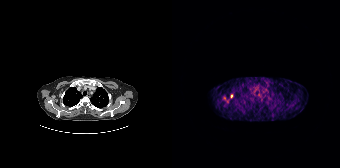
Coordinates are pixels of the whole 340×168 image, on the PET (right) panel. (showing 2 of 3 foci) Small PSMA-avid foci (2 to 4 PET voxels across) near (center x, center y): (231, 95) / (224, 98). Two-panel axial: CT | PSMA PET, [68Ga]Ga-PSMA-11 tracer. Acquired on Siemens Biograph 64-4R TruePoint.